Paired axial CT (left) and PSMA PET (right), 18F-PSMA tracer. Slice 57 of 423.
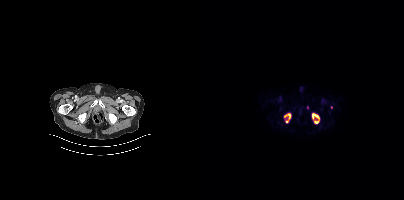
Coordinates are pixels of the whole 404×200 image, on the PET (right) panel. (showing 2 of 3 foci) PSMA-avid tumor lesion bounding boxes (x0, y0)-(x1, y1): (312, 113)-(319, 123) | (284, 113)-(290, 122).